modality: PSMA PET/CT | tracer: 18F-PSMA | view: axial
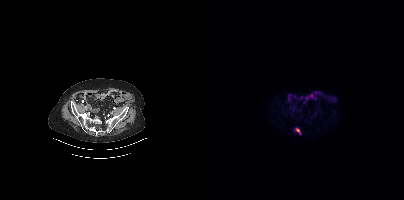
Coordinates are pixels of the whole 404×200 image, on the PET (right) panel. PSMA-avid tumor lesion bounding box (x0, y0)-(x1, y1): (295, 127)-(301, 134).